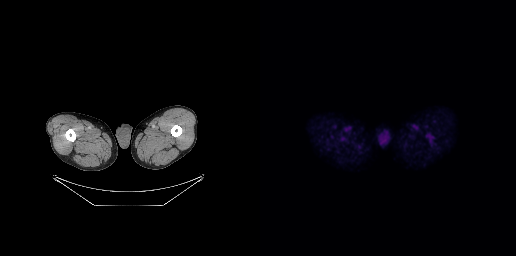
Negative for PSMA-avid disease on this slice. Paired axial CT (left) and PSMA PET (right), 18F tracer. Slice 12 of 263.